Two-panel axial: CT | PSMA PET, [18F]PSMA-1007 tracer. Acquired on Siemens Biograph mCT Flow 20.
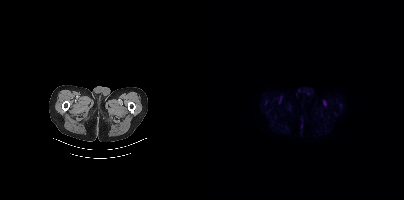
Negative for PSMA-avid disease on this slice.